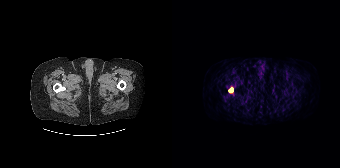
{"modality":"PSMA PET/CT","view":"axial","tracer":"[68Ga]Ga-PSMA-11","image_size":[340,168],"boxes_on":"pet_panel","coord_format":"x0,y0,x1,y1","lesion_bboxes":[[229,88,233,92]]}